Technique: Paired axial CT (left) and PSMA PET (right), [68Ga]Ga-PSMA-11 tracer. slice position z = -1075 mm. PET matrix 168×168, 4.1 mm in-plane voxel size.
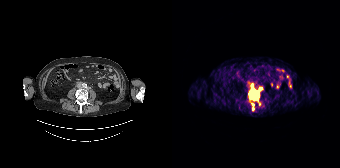
Findings: Coordinates are pixels of the whole 340×168 image, on the PET (right) panel. PSMA-avid tumor lesion bounding boxes (x1, y1, x2, y2): x1=249 y1=90 x2=260 y2=105; x1=251 y1=84 x2=253 y2=88. Small PSMA-avid foci (2 to 4 PET voxels across) near (center x, center y): (260, 88); (253, 104); (252, 109).